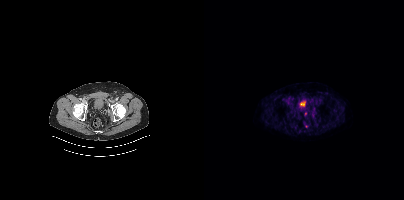
Coordinates are pixels of the whole 404×200 image, on the PET (right) panel. (showing 1 of 2 foci) Small PSMA-avid focus (2 to 4 PET voxels across) near (center x, center y): (306, 126). Paired axial CT (left) and PSMA PET (right), 18F-PSMA tracer. Acquired on Siemens Biograph mCT Flow 20. PET matrix 200×200, 4.1 mm in-plane voxel size.